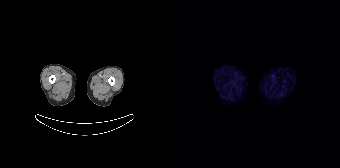
modality: PSMA PET/CT | tracer: 68Ga-PSMA | view: axial
No tumor lesions annotated on this slice.